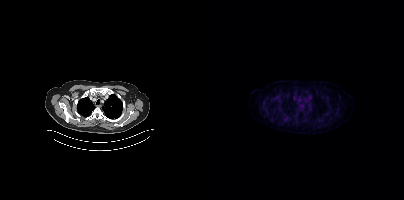
No PSMA-avid tumor lesions on this slice.